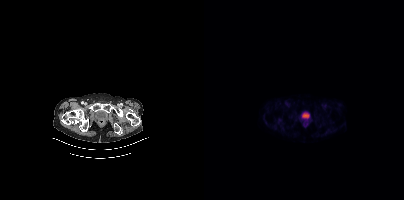
Findings: This slice has no annotated PSMA-avid lesion.
- Left: CT. Right: PSMA PET, same axial level, [68Ga]Ga-PSMA-11 tracer
- slice 47 of 409